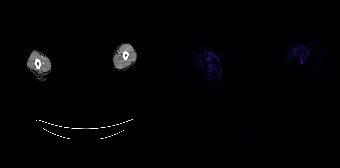
{"modality":"PSMA PET/CT","view":"axial","tracer":"[68Ga]Ga-PSMA-11","image_size":[340,168],"boxes_on":"pet_panel","coord_format":"x0,y0,x1,y1","deidentification":"head region blanked (face removed)","psma_avid_lesions":false}